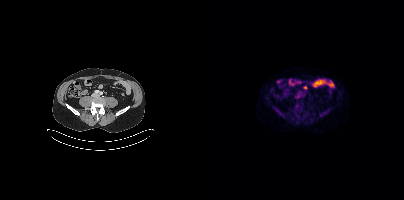
modality: PSMA PET/CT | tracer: 18F-PSMA | view: axial
This slice has no annotated PSMA-avid lesion.